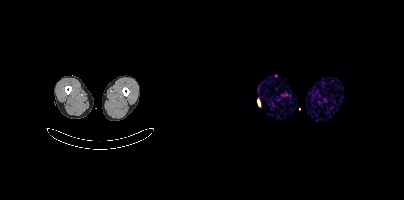
{"modality":"PSMA PET/CT","view":"axial","tracer":"68Ga-PSMA","image_size":[404,200],"boxes_on":"pet_panel","coord_format":"x0,y0,x1,y1","psma_avid_lesions":false}